modality: PSMA PET/CT | tracer: 18F-PSMA | view: axial
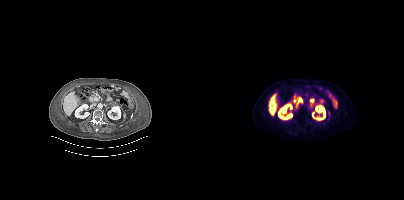
No PSMA-avid tumor lesions on this slice.